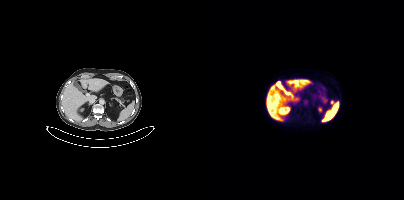
modality: PSMA PET/CT | tracer: [18F]PSMA-1007 | view: axial
Coordinates are pixels of the whole 404×200 image, on the PET (right) panel. PSMA-avid tumor lesion bounding box (x0, y0)-(x1, y1): (331, 100)-(334, 104).